modality: PSMA PET/CT | tracer: [18F]PSMA-1007 | view: axial
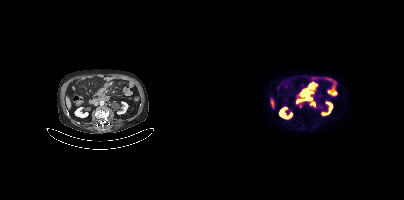
Coordinates are pixels of the whole 404×200 image, on the PET (right) panel. (showing 2 of 3 foci) PSMA-avid tumor lesion bounding box (x0, y0)-(x1, y1): (302, 82)-(314, 94). Small PSMA-avid focus (2 to 4 PET voxels across) near (center x, center y): (300, 106).